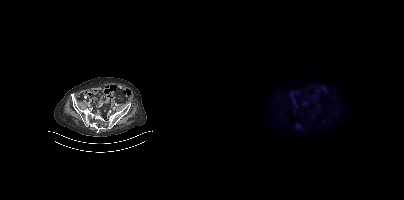
Two-panel axial: CT | PSMA PET, 18F-PSMA tracer. Acquired on Siemens Biograph mCT Flow 20. Slice position z = -904 mm. PET matrix 200×200, 4.1 mm in-plane voxel size. No tumor lesions annotated on this slice.